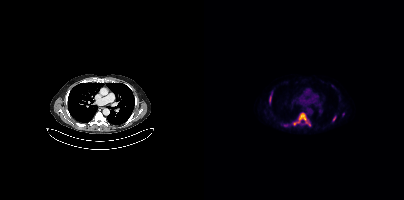
{"modality":"PSMA PET/CT","view":"axial","tracer":"18F","image_size":[404,200],"boxes_on":"pet_panel","coord_format":"x0,y0,x1,y1","lesion_bboxes":[[293,113,310,125],[269,92,272,103],[333,116,335,121],[281,124,285,126]],"small_foci_centers":[[343,114],[332,85]]}